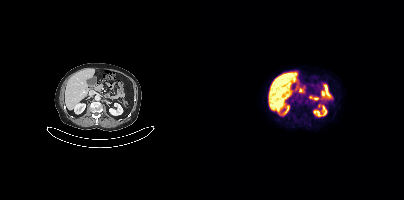
{"modality":"PSMA PET/CT","view":"axial","tracer":"[18F]PSMA-1007","image_size":[404,200],"boxes_on":"pet_panel","coord_format":"x0,y0,x1,y1","psma_avid_lesions":false}